- Two-panel axial: CT | PSMA PET, 18F-PSMA tracer
- acquired on Siemens Biograph mCT Flow 20
- slice position z = -1195 mm
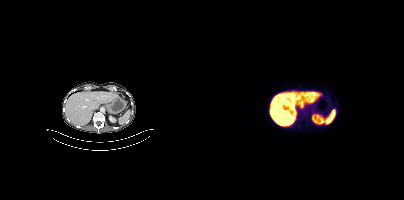
Findings: No PSMA-avid tumor lesions on this slice.